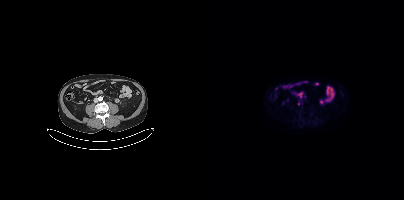
{"modality":"PSMA PET/CT","view":"axial","tracer":"[18F]PSMA-1007","image_size":[404,200],"boxes_on":"pet_panel","coord_format":"x0,y0,x1,y1","lesion_bboxes":[],"small_foci_centers":[[298,103],[304,96]]}